modality: PSMA PET/CT | tracer: [18F]PSMA-1007 | view: axial | PET matrix: 200×200
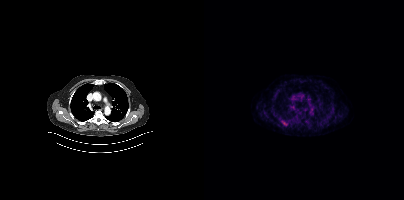
Coordinates are pixels of the whole 404×200 image, on the PET (right) panel. PSMA-avid tumor lesion bounding box (x0,y0,x1,y1): [282,121,287,125].